Two-panel axial: CT | PSMA PET, 18F tracer.
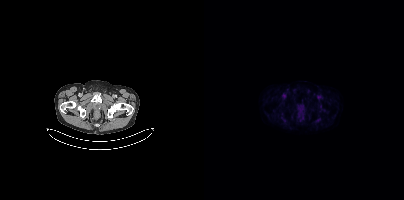
This slice has no annotated PSMA-avid lesion.